Paired axial CT (left) and PSMA PET (right), 18F-PSMA tracer. PET matrix 200×200, 4.1 mm in-plane voxel size.
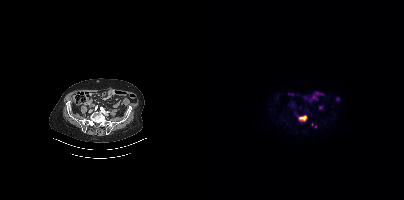
Coordinates are pixels of the whole 404×200 image, on the PET (right) panel. PSMA-avid tumor lesion bounding box (x0, y0)-(x1, y1): (297, 115)-(307, 121). Small PSMA-avid foci (2 to 4 PET voxels across) near (center x, center y): (312, 124); (315, 126).